- Left: CT. Right: PSMA PET, same axial level, 18F tracer
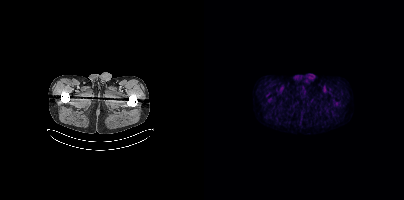
Findings: This slice has no annotated PSMA-avid lesion.